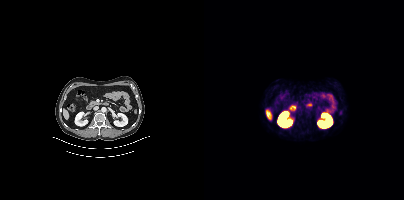
Negative for PSMA-avid disease on this slice.